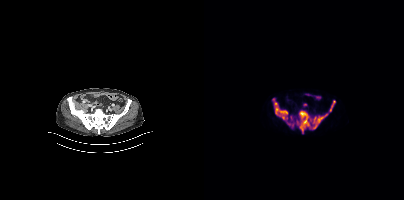
Findings: Coordinates are pixels of the whole 404×200 image, on the PET (right) panel. PSMA-avid tumor lesion bounding boxes (x0,y0,x1,y1): [296,110,327,133] [273,98,287,119] [330,101,335,111]. Small PSMA-avid foci (2 to 4 PET voxels across) near (center x, center y): (289, 124) (291, 117) (292, 124).
Technique: Paired axial CT (left) and PSMA PET (right), 18F tracer. slice position z = -736 mm.